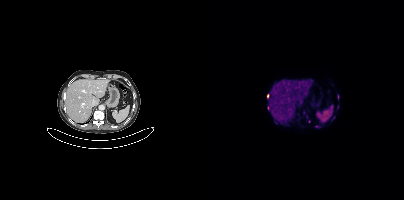
{"modality":"PSMA PET/CT","view":"axial","tracer":"68Ga-PSMA","image_size":[404,200],"boxes_on":"pet_panel","coord_format":"x0,y0,x1,y1","partial":true,"lesion_bboxes":[[316,126,320,127]],"small_foci_centers":[[267,95],[268,107]]}